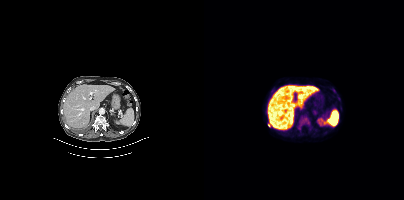
Technique: Paired axial CT (left) and PSMA PET (right), [18F]PSMA-1007 tracer. slice position z = -1268 mm. PET matrix 200×200, 4.1 mm in-plane voxel size.
Findings: Coordinates are pixels of the whole 404×200 image, on the PET (right) panel. PSMA-avid tumor lesion bounding box (x0,y0,x1,y1): [301,118,309,124]. Small PSMA-avid focus (2 to 4 PET voxels across) near (center x, center y): (268, 125).